- Paired axial CT (left) and PSMA PET (right), 18F-PSMA tracer
- acquired on Siemens Biograph mCT Flow 20
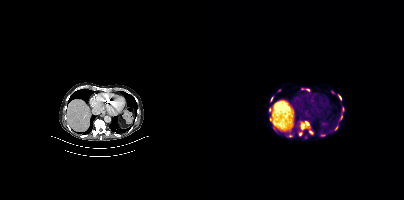
Findings: Coordinates are pixels of the whole 404×200 image, on the PET (right) panel. (showing 12 of 15 foci) PSMA-avid tumor lesion bounding boxes (x1, y1, x2, y2): x1=300 y1=121 x2=313 y2=134 | x1=338 y1=94 x2=341 y2=100 | x1=272 y1=123 x2=275 y2=130 | x1=339 y1=114 x2=342 y2=120 | x1=342 y1=107 x2=344 y2=112 | x1=335 y1=126 x2=337 y2=130. Small PSMA-avid foci (2 to 4 PET voxels across) near (center x, center y): (300, 133) | (290, 136) | (307, 90) | (270, 109) | (333, 92) | (279, 90).